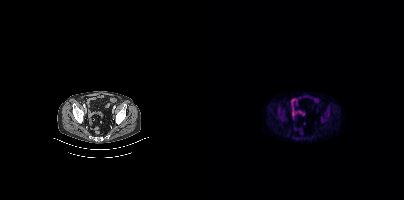
{"modality":"PSMA PET/CT","view":"axial","tracer":"18F","image_size":[404,200],"boxes_on":"pet_panel","coord_format":"x0,y0,x1,y1","lesion_bboxes":[[321,117,326,122]]}